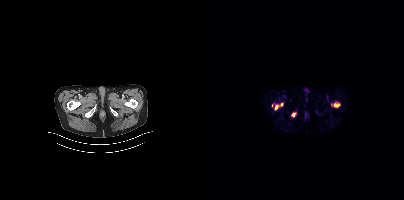
Coordinates are pixels of the whole 404×200 image, on the PET (right) panel. (showing 4 of 5 foci) PSMA-avid tumor lesion bounding boxes (x0,y0,x1,y1): [334,103,339,106] [275,105,278,109]. Small PSMA-avid foci (2 to 4 PET voxels across) near (center x, center y): (293, 114) (281, 104).
modality: PSMA PET/CT | tracer: 18F | view: axial